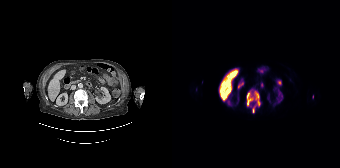
Coordinates are pixels of the whole 340×168 image, on the PET (right) panel. (showing 1 of 2 foci) PSMA-avid tumor lesion bounding box (x1, y1, x2, y2): x1=246 y1=90 x2=260 y2=112.